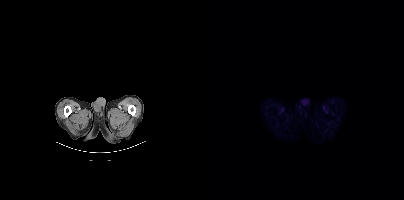
Findings: This slice has no annotated PSMA-avid lesion.
Technique: Left: CT. Right: PSMA PET, same axial level, [18F]PSMA-1007 tracer. slice 20 of 435.